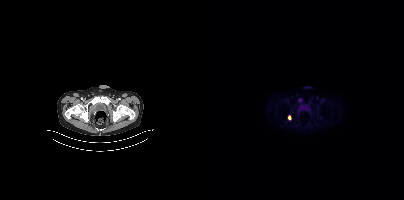
Technique: Left: CT. Right: PSMA PET, same axial level, 18F-PSMA tracer. slice position z = -862 mm. PET matrix 200×200, 4.1 mm in-plane voxel size.
Findings: Coordinates are pixels of the whole 404×200 image, on the PET (right) panel. PSMA-avid tumor lesion bounding box (x0,y0,x1,y1): [288,115,291,119].